- Two-panel axial: CT | PSMA PET, 68Ga tracer
- acquired on Siemens Biograph mCT Flow 20
- PET matrix 200×200, 4.1 mm in-plane voxel size
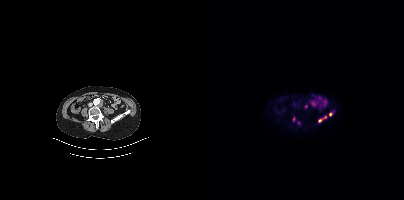
Findings: Coordinates are pixels of the whole 404×200 image, on the PET (right) panel. PSMA-avid tumor lesion bounding boxes (x0,y0,x1,y1): [320,116,326,121], [329,112,333,115]. Small PSMA-avid foci (2 to 4 PET voxels across) near (center x, center y): (293, 119), (306, 106), (298, 123).